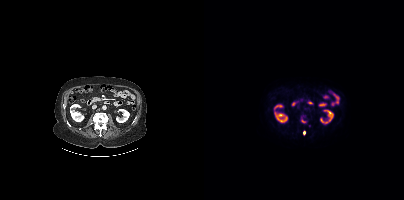
Coordinates are pixels of the whole 404×200 image, on the PET (right) panel. Small PSMA-avid focus (2 to 4 PET voxels across) near (center x, center y): (304, 132).